Technique: Two-panel axial: CT | PSMA PET, 18F-PSMA tracer. slice 279 of 421. PET matrix 200×200, 4.1 mm in-plane voxel size.
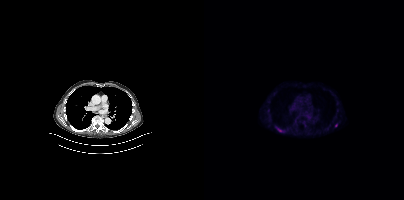
Findings: Coordinates are pixels of the whole 404×200 image, on the PET (right) panel. PSMA-avid tumor lesion bounding box (x0,y0,x1,y1): [277,128,282,131]. Small PSMA-avid focus (2 to 4 PET voxels across) near (center x, center y): (336, 125).